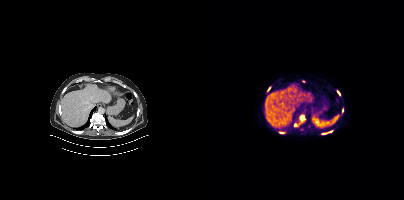
Two-panel axial: CT | PSMA PET, [18F]PSMA-1007 tracer. Slice position z = -600 mm.
Coordinates are pixels of the whole 404×200 image, on the PET (right) panel. PSMA-avid tumor lesion bounding boxes (partial; 1 more focus not listed):
| # | x0 | y0 | x1 | y1 |
|---|---|---|---|---|
| 1 | 300 | 117 | 305 | 121 |
| 2 | 337 | 91 | 340 | 95 |
Small PSMA-avid foci (2 to 4 PET voxels across) near (center x, center y): (295, 124); (330, 131).